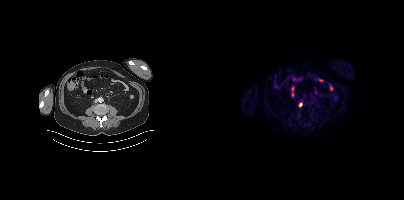
Left: CT. Right: PSMA PET, same axial level, [68Ga]Ga-PSMA-11 tracer. PET matrix 200×200, 4.1 mm in-plane voxel size. Coordinates are pixels of the whole 404×200 image, on the PET (right) panel. Small PSMA-avid focus (2 to 4 PET voxels across) near (center x, center y): (300, 104).